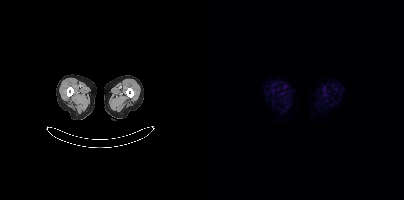
Negative for PSMA-avid disease on this slice. Paired axial CT (left) and PSMA PET (right), 18F-PSMA tracer. Acquired on Siemens Biograph mCT Flow 20. Slice 14 of 415. PET matrix 200×200, 4.1 mm in-plane voxel size.